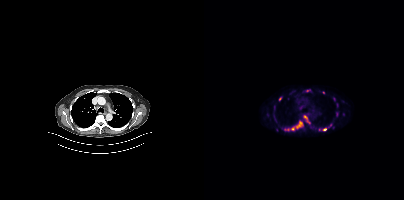
Findings: Coordinates are pixels of the whole 404×200 image, on the PET (right) panel. (showing 7 of 11 foci) PSMA-avid tumor lesion bounding boxes (x0, y0)-(x1, y1): (284, 121)-(303, 130) / (304, 115)-(310, 123) / (318, 128)-(326, 131). Small PSMA-avid foci (2 to 4 PET voxels across) near (center x, center y): (337, 113) / (280, 98) / (307, 90) / (323, 92).
- Paired axial CT (left) and PSMA PET (right), [18F]PSMA-1007 tracer
- acquired on Siemens Biograph mCT Flow 20
- slice 301 of 413
- PET matrix 200×200, 4.1 mm in-plane voxel size